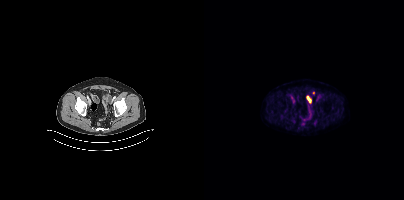
Two-panel axial: CT | PSMA PET, [18F]PSMA-1007 tracer. PET matrix 200×200, 4.1 mm in-plane voxel size. Coordinates are pixels of the whole 404×200 image, on the PET (right) panel. Small PSMA-avid foci (2 to 4 PET voxels across) near (center x, center y): (315, 122) | (313, 93) | (294, 120).